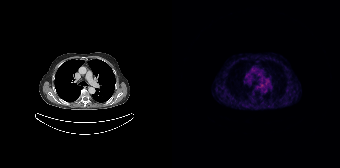
modality: PSMA PET/CT | tracer: [68Ga]Ga-PSMA-11 | view: axial
Negative for PSMA-avid disease on this slice.